modality: PSMA PET/CT | tracer: 18F | view: axial
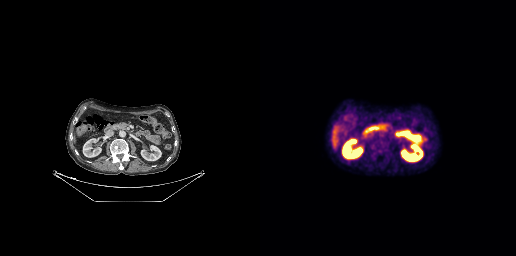
This slice has no annotated PSMA-avid lesion.